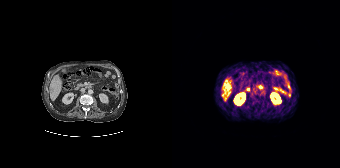
Findings: Coordinates are pixels of the whole 340×168 image, on the PET (right) panel. PSMA-avid tumor lesion bounding box (x0,y0,x1,y1): [223,81,230,90].
Technique: Left: CT. Right: PSMA PET, same axial level, 68Ga-PSMA tracer. slice position z = -310 mm. PET matrix 168×168, 4.1 mm in-plane voxel size.